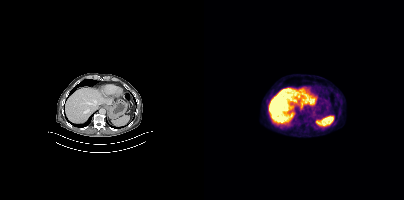
Negative for PSMA-avid disease on this slice.